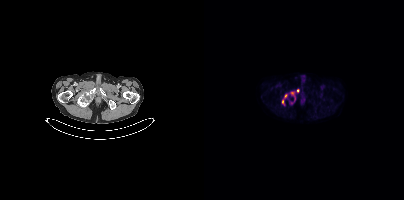
Coordinates are pixels of the whole 404×200 image, on the PET (right) panel. PSMA-avid tumor lesion bounding boxes (x0, y0)-(x1, y1): (290, 91)-(296, 104) / (282, 99)-(284, 104). Small PSMA-avid foci (2 to 4 PET voxels across) near (center x, center y): (285, 95) / (298, 90). Two-panel axial: CT | PSMA PET, [18F]PSMA-1007 tracer. Slice position z = -1494 mm. PET matrix 200×200, 4.1 mm in-plane voxel size.